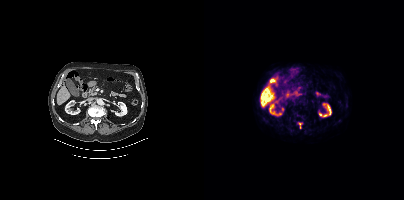
Paired axial CT (left) and PSMA PET (right), 18F-PSMA tracer. Acquired on Siemens Biograph mCT Flow 20. PET matrix 200×200, 4.1 mm in-plane voxel size.
Coordinates are pixels of the whole 404×200 image, on the PET (right) panel. PSMA-avid tumor lesion bounding boxes:
| # | x0 | y0 | x1 | y1 |
|---|---|---|---|---|
| 1 | 298 | 122 | 302 | 128 |